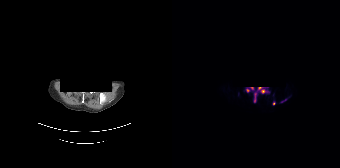
Coordinates are pixels of the whole 340×168 image, on the PET (right) panel. (showing 4 of 5 foci) Small PSMA-avid foci (2 to 4 PET voxels across) near (center x, center y): (262, 91); (247, 90); (273, 103); (254, 100).
modality: PSMA PET/CT | tracer: [18F]PSMA-1007 | view: axial | de-identification: face masked with black rectangle